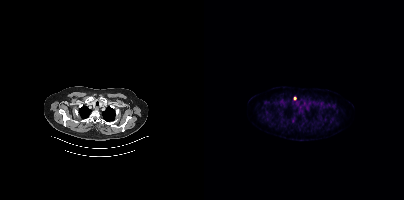
{"modality":"PSMA PET/CT","view":"axial","tracer":"[18F]PSMA-1007","image_size":[404,200],"boxes_on":"pet_panel","coord_format":"x0,y0,x1,y1","lesion_bboxes":[],"small_foci_centers":[[295,98]]}